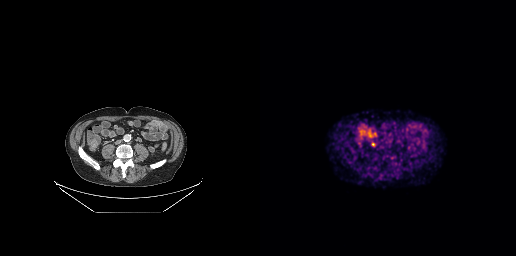
Technique: Left: CT. Right: PSMA PET, same axial level, [68Ga]Ga-PSMA-11 tracer. acquired on GE Discovery 690. PET matrix 256×256, 2.7 mm in-plane voxel size.
Findings: Coordinates are pixels of the whole 516×256 image, on the PET (right) panel. PSMA-avid tumor lesion bounding box (x1, y1, x2, y2): x1=371 y1=142 x2=375 y2=146.